modality: PSMA PET/CT | tracer: [18F]PSMA-1007 | view: axial
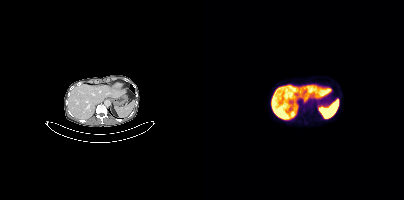
No PSMA-avid tumor lesions on this slice.